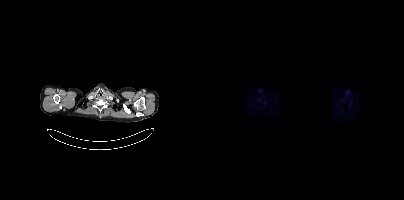
Technique: Two-panel axial: CT | PSMA PET, 18F tracer. slice position z = -400 mm.
Note: A block of pixels was blacked out before release to protect privacy.
Findings: This slice has no annotated PSMA-avid lesion.